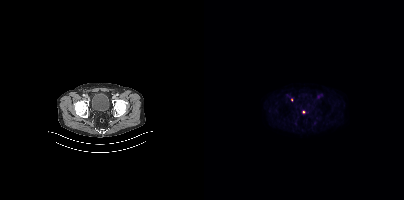
Only PSMA-avid lesion pieces thinner than 2 PET voxels on this slice (not listed).